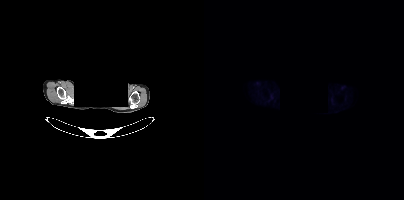
Face de-identified by blanking a block of the head. Left: CT. Right: PSMA PET, same axial level, 18F tracer. Acquired on Siemens Biograph mCT Flow 20. PET matrix 200×200, 4.1 mm in-plane voxel size. No PSMA-avid tumor lesions on this slice.